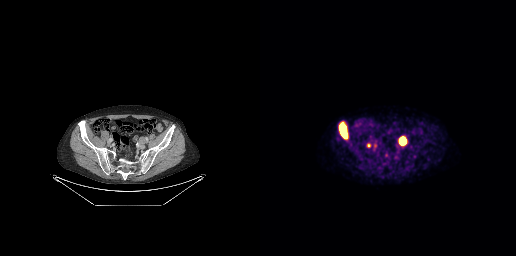
- Paired axial CT (left) and PSMA PET (right), 18F-PSMA tracer
- PET matrix 256×256, 2.7 mm in-plane voxel size
Findings: Coordinates are pixels of the whole 516×256 image, on the PET (right) panel. PSMA-avid tumor lesion bounding boxes (x0, y0)-(x1, y1): (340, 125)-(346, 137); (399, 137)-(406, 144). Small PSMA-avid focus (2 to 4 PET voxels across) near (center x, center y): (368, 144).